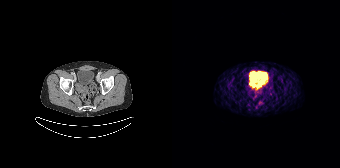
{"modality":"PSMA PET/CT","view":"axial","tracer":"68Ga-PSMA","image_size":[340,168],"boxes_on":"pet_panel","coord_format":"x0,y0,x1,y1","psma_avid_lesions":false}